Paired axial CT (left) and PSMA PET (right), 18F tracer.
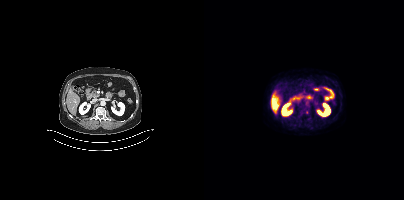
Coordinates are pixels of the whole 404×200 image, on the PET (right) panel. Small PSMA-avid focus (2 to 4 PET voxels across) near (center x, center y): (307, 112).